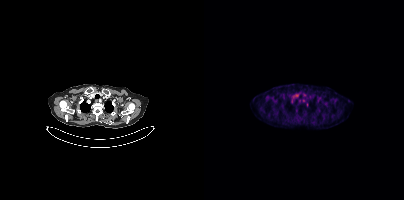
Technique: Paired axial CT (left) and PSMA PET (right), 18F-PSMA tracer. slice position z = -1116 mm. PET matrix 200×200, 4.1 mm in-plane voxel size.
Findings: Only PSMA-avid lesion pieces thinner than 2 PET voxels on this slice (not listed).